Two-panel axial: CT | PSMA PET, 18F-PSMA tracer.
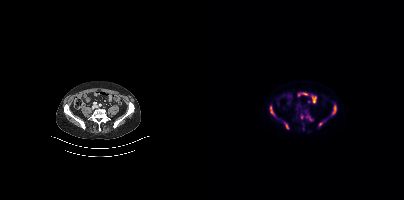
Coordinates are pixels of the whole 404×200 image, on the PET (right) panel. PSMA-avid tumor lesion bounding boxes:
| # | x0 | y0 | x1 | y1 |
|---|---|---|---|---|
| 1 | 305 | 114 | 313 | 121 |
| 2 | 270 | 106 | 274 | 115 |
| 3 | 332 | 105 | 336 | 114 |
| 4 | 284 | 122 | 288 | 129 |
| 5 | 318 | 122 | 323 | 126 |
Small PSMA-avid focus (2 to 4 PET voxels across) near (center x, center y): (301, 117).